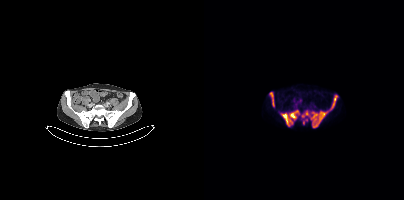
Coordinates are pixels of the whole 404×200 image, on the PET (right) panel. PSMA-avid tumor lesion bounding boxes (x0, y0)-(x1, y1): (301, 95)-(337, 127) / (280, 110)-(299, 126) / (269, 92)-(274, 106) / (303, 119)-(307, 124).